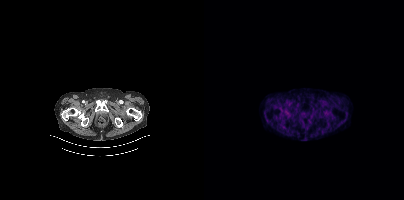
Technique: Paired axial CT (left) and PSMA PET (right), 68Ga-PSMA tracer. acquired on Siemens Biograph mCT Flow 20. slice 53 of 405. PET matrix 200×200, 4.1 mm in-plane voxel size.
Findings: This slice has no annotated PSMA-avid lesion.